modality: PSMA PET/CT | tracer: 18F | view: axial | PET matrix: 200×200 | redaction: head region blanked (face removed)
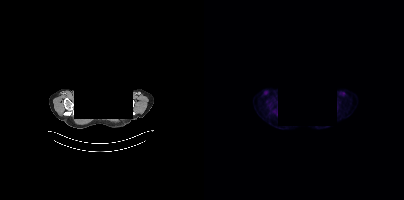
No tumor lesions annotated on this slice.